Two-panel axial: CT | PSMA PET, [68Ga]Ga-PSMA-11 tracer. Slice position z = -634 mm.
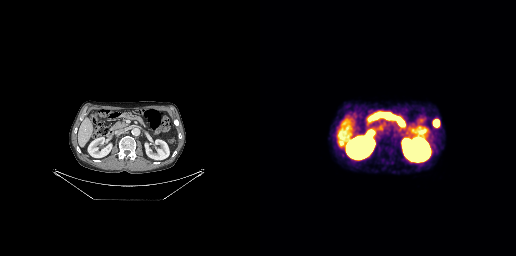
Coordinates are pixels of the whole 516×256 image, on the PET (right) panel. PSMA-avid tumor lesion bounding box (x1, y1, x2, y2): x1=433 y1=119 x2=439 y2=126.